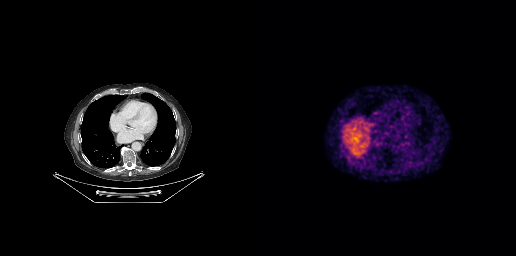
modality: PSMA PET/CT | tracer: [68Ga]Ga-PSMA-11 | view: axial
No PSMA-avid tumor lesions on this slice.